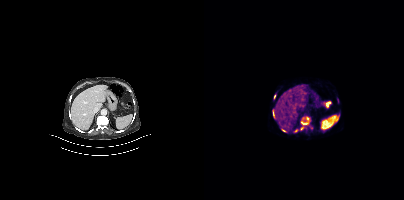
Findings: Coordinates are pixels of the whole 404×200 image, on the PET (right) panel. (showing 6 of 7 foci) PSMA-avid tumor lesion bounding boxes (x0,y0,x1,y1): [301,117,309,129]; [293,129,298,132]; [272,109,274,114]; [281,128,286,132]. Small PSMA-avid foci (2 to 4 PET voxels across) near (center x, center y): (274, 96); (303, 118).
Technique: Left: CT. Right: PSMA PET, same axial level, [68Ga]Ga-PSMA-11 tracer. slice 225 of 397.